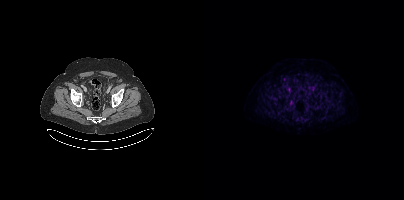
modality: PSMA PET/CT | tracer: 18F | view: axial
Coordinates are pixels of the whole 404×200 image, on the PET (right) panel. PSMA-avid tumor lesion bounding box (x0,y0,x1,y1): [289,101,293,105].